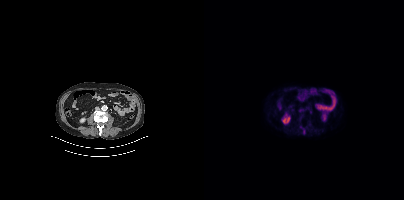
Coordinates are pixels of the whole 404×200 image, on the PET (right) panel. PSMA-avid tumor lesion bounding boxes (partial; 1 more focus not listed):
| # | x0 | y0 | x1 | y1 |
|---|---|---|---|---|
| 1 | 300 | 126 | 305 | 134 |
Two-panel axial: CT | PSMA PET, 18F-PSMA tracer. Acquired on Siemens Biograph mCT Flow 20.